Two-panel axial: CT | PSMA PET, 18F-PSMA tracer. Acquired on Siemens Biograph mCT Flow 20. PET matrix 200×200, 4.1 mm in-plane voxel size.
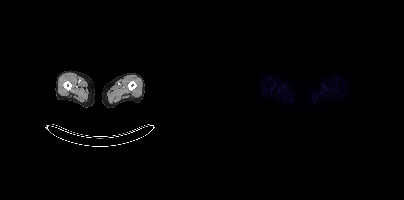
This slice has no annotated PSMA-avid lesion.